Left: CT. Right: PSMA PET, same axial level, 18F tracer.
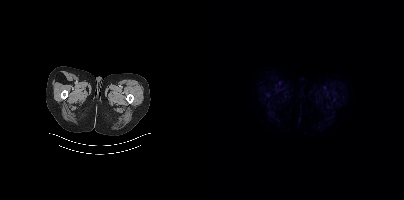
No PSMA-avid tumor lesions on this slice.